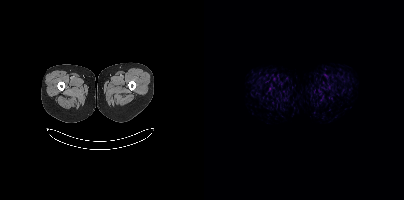
No tumor lesions annotated on this slice.